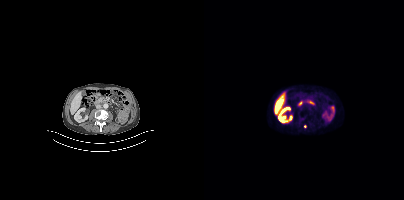
{"image_size":[404,200],"boxes_on":"pet_panel","coord_format":"x0,y0,x1,y1","lesion_bboxes":[],"small_foci_centers":[[304,126]],"modality":"PSMA PET/CT","view":"axial","tracer":"18F"}